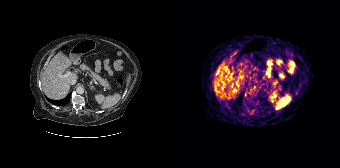
- Paired axial CT (left) and PSMA PET (right), [68Ga]Ga-PSMA-11 tracer
- acquired on Siemens Biograph 64-4R TruePoint
- slice 112 of 195
Findings: No PSMA-avid tumor lesions on this slice.